- Paired axial CT (left) and PSMA PET (right), 18F-PSMA tracer
- slice position z = -463 mm
- PET matrix 200×200, 4.1 mm in-plane voxel size
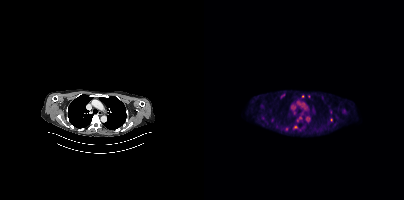
Findings: Coordinates are pixels of the whole 404×200 image, on the PET (right) panel. (showing 5 of 10 foci) PSMA-avid tumor lesion bounding box (x0, y0)-(x1, y1): (280, 93)-(285, 98). Small PSMA-avid foci (2 to 4 PET voxels across) near (center x, center y): (295, 127); (286, 129); (331, 119); (300, 117).